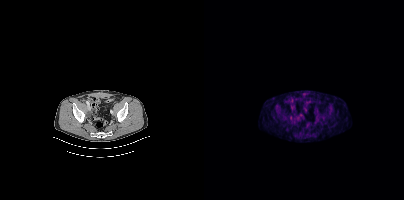
Coordinates are pixels of the whole 404×200 image, on the PET (right) panel. PSMA-avid tumor lesion bounding box (x0,y0,x1,y1): [288,116,292,119].